Two-panel axial: CT | PSMA PET, 18F tracer. PET matrix 200×200, 4.1 mm in-plane voxel size.
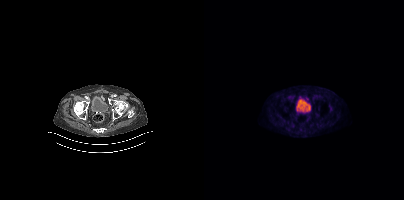
Negative for PSMA-avid disease on this slice.